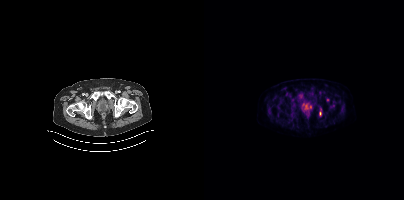
Coordinates are pixels of the whole 404×200 image, on the PET (right) panel. (showing 4 of 5 foci) PSMA-avid tumor lesion bounding box (x0, y0)-(x1, y1): (304, 104)-(308, 107). Small PSMA-avid foci (2 to 4 PET voxels across) near (center x, center y): (320, 113) | (327, 99) | (310, 106). Paired axial CT (left) and PSMA PET (right), 18F-PSMA tracer. Acquired on Siemens Biograph mCT Flow 20. PET matrix 200×200, 4.1 mm in-plane voxel size.